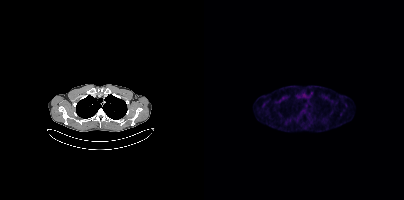
Only PSMA-avid lesion pieces thinner than 2 PET voxels on this slice (not listed).